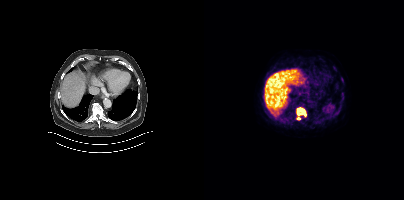
{"modality":"PSMA PET/CT","view":"axial","tracer":"[18F]PSMA-1007","image_size":[404,200],"boxes_on":"pet_panel","coord_format":"x0,y0,x1,y1","partial":true,"lesion_bboxes":[[297,108,305,115],[332,115,336,118]],"small_foci_centers":[[342,79],[298,118]]}